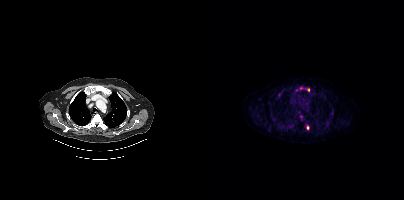
modality: PSMA PET/CT | tracer: 18F-PSMA | view: axial | PET matrix: 200×200
Coordinates are pixels of the whole 404×200 image, on the PET (right) panel. (showing 2 of 3 foci) PSMA-avid tumor lesion bounding box (x0,y0,x1,y1): [306,125,308,129]. Small PSMA-avid focus (2 to 4 PET voxels across) near (center x, center y): (308, 89).